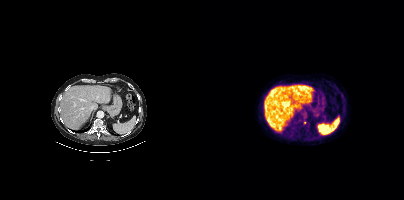
Coordinates are pixels of the whole 404×200 image, on the PET (right) panel. Small PSMA-avid focus (2 to 4 PET voxels across) near (center x, center y): (305, 122). Two-panel axial: CT | PSMA PET, 18F-PSMA tracer. Acquired on Siemens Biograph mCT Flow 20.